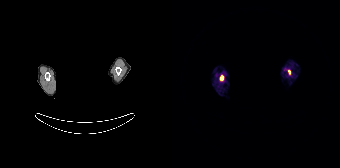
The head region is masked for de-identification.
Coordinates are pixels of the whole 340×168 image, on the PET (right) panel. PSMA-avid tumor lesion bounding box (x1, y1, x2, y2): x1=220 y1=76 x2=223 y2=80. Small PSMA-avid focus (2 to 4 PET voxels across) near (center x, center y): (289, 71).